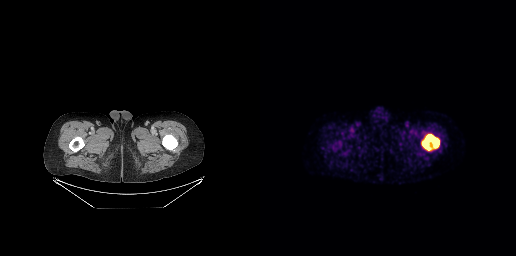
- Paired axial CT (left) and PSMA PET (right), 18F tracer
- slice position z = -1010 mm
Findings: Coordinates are pixels of the whole 516×256 image, on the PET (right) panel. PSMA-avid tumor lesion bounding box (x0,y0,x1,y1): [421,134,439,150].